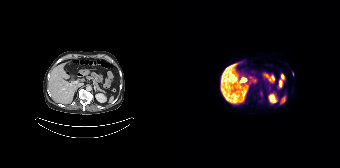
Coordinates are pixels of the whole 340×168 image, on the PET (right) panel. (showing 1 of 2 foci) Small PSMA-avid focus (2 to 4 PET voxels across) near (center x, center y): (292, 74). Left: CT. Right: PSMA PET, same axial level, 18F tracer. Slice position z = -952 mm.